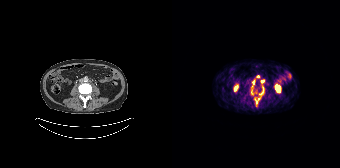
Coordinates are pixels of the whole 340×168 image, on the PET (right) panel. (showing 3 of 5 foci) PSMA-avid tumor lesion bounding boxes (x0, y0)-(x1, y1): (254, 90)-(264, 104) | (250, 88)-(253, 93) | (260, 80)-(264, 83). Left: CT. Right: PSMA PET, same axial level, [68Ga]Ga-PSMA-11 tracer. Acquired on Siemens Biograph 64-4R TruePoint. PET matrix 168×168, 4.1 mm in-plane voxel size.